modality: PSMA PET/CT | tracer: 68Ga | view: axial | PET matrix: 200×200
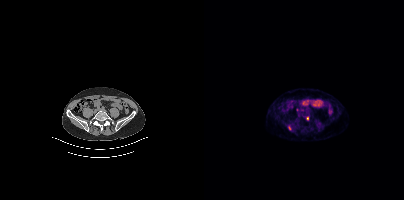
Coordinates are pixels of the whole 404×200 image, on the PET (right) panel. Small PSMA-avid foci (2 to 4 PET voxels across) near (center x, center y): (307, 118); (289, 128).